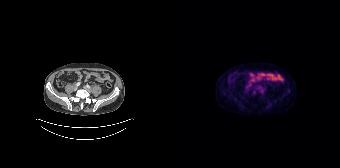
Coordinates are pixels of the whole 340×168 image, on the PET (right) panel. (showing 1 of 2 foci) Small PSMA-avid focus (2 to 4 PET voxels across) near (center x, center y): (288, 90).